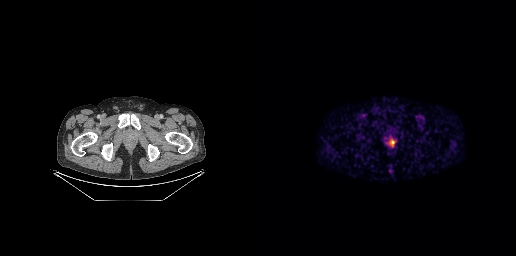
Only PSMA-avid lesion pieces thinner than 2 PET voxels on this slice (not listed).